Technique: Paired axial CT (left) and PSMA PET (right), 18F-PSMA tracer. PET matrix 168×168, 4.1 mm in-plane voxel size.
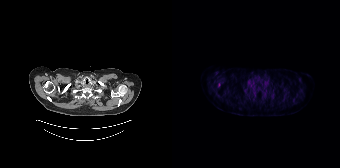
Findings: Coordinates are pixels of the whole 340×168 image, on the PET (right) panel. Small PSMA-avid focus (2 to 4 PET voxels across) near (center x, center y): (219, 84).